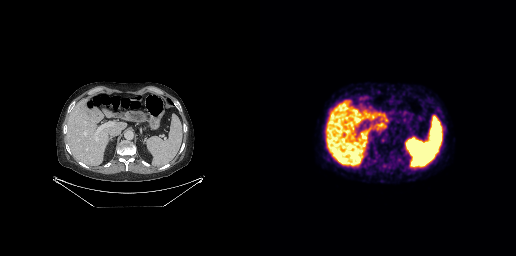
modality: PSMA PET/CT | tracer: [18F]PSMA-1007 | view: axial | PET matrix: 256×256
No PSMA-avid tumor lesions on this slice.